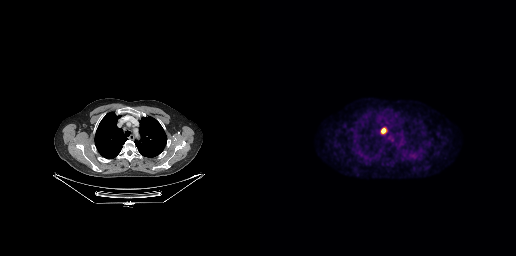
Two-panel axial: CT | PSMA PET, 18F-PSMA tracer. Slice position z = -191 mm. PET matrix 256×256, 2.7 mm in-plane voxel size.
Coordinates are pixels of the whole 516×256 image, on the PET (right) panel. PSMA-avid tumor lesion bounding boxes:
| # | x0 | y0 | x1 | y1 |
|---|---|---|---|---|
| 1 | 381 | 128 | 386 | 133 |